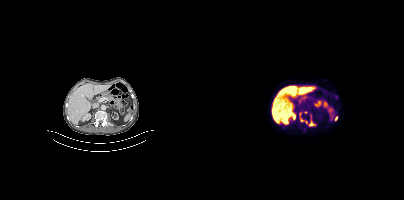
modality: PSMA PET/CT | tracer: [18F]PSMA-1007 | view: axial | PET matrix: 200×200
Coordinates are pixels of the whole 404×200 image, on the PET (right) panel. PSMA-avid tumor lesion bounding box (x1, y1, x2, y2): x1=299 y1=112 x2=315 y2=126. Small PSMA-avid foci (2 to 4 PET voxels across) near (center x, center y): (305, 112); (336, 118).